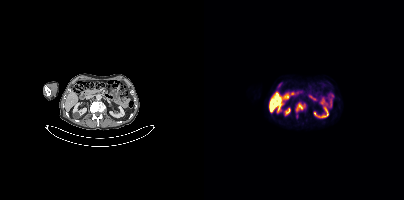
Coordinates are pixels of the whole 404×200 image, on the PET (right) panel. PSMA-avid tumor lesion bounding box (x0, y0)-(x1, y1): (296, 103)-(304, 111).